- Left: CT. Right: PSMA PET, same axial level, 18F-PSMA tracer
- acquired on Siemens Biograph mCT Flow 20
- PET matrix 200×200, 4.1 mm in-plane voxel size
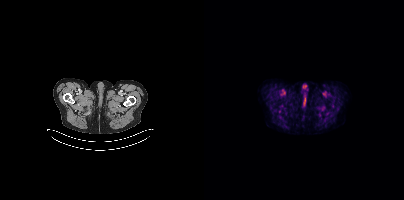
Findings: This slice has no annotated PSMA-avid lesion.